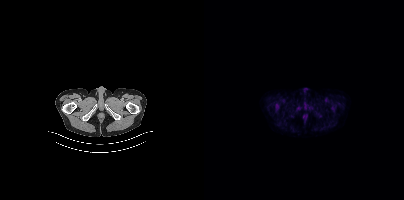
This slice has no annotated PSMA-avid lesion.
modality: PSMA PET/CT | tracer: 18F | view: axial | PET matrix: 200×200